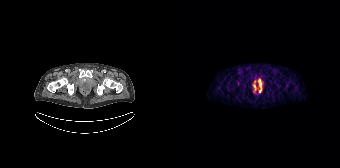
{"modality":"PSMA PET/CT","view":"axial","tracer":"68Ga-PSMA","image_size":[340,168],"boxes_on":"pet_panel","coord_format":"x0,y0,x1,y1","lesion_bboxes":[[258,79,261,92],[253,84,256,90]]}